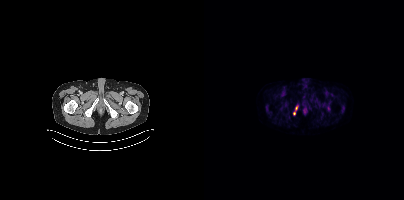
{"modality":"PSMA PET/CT","view":"axial","tracer":"68Ga-PSMA","image_size":[404,200],"boxes_on":"pet_panel","coord_format":"x0,y0,x1,y1","lesion_bboxes":[[295,106,297,110]],"small_foci_centers":[[294,113]]}